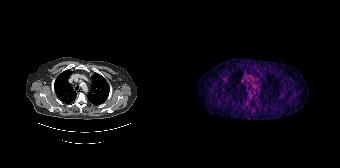
No PSMA-avid tumor lesions on this slice.
modality: PSMA PET/CT | tracer: 68Ga-PSMA | view: axial | PET matrix: 168×168